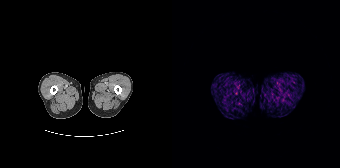
{"image_size":[340,168],"boxes_on":"pet_panel","coord_format":"x0,y0,x1,y1","psma_avid_lesions":false,"modality":"PSMA PET/CT","view":"axial","tracer":"68Ga"}